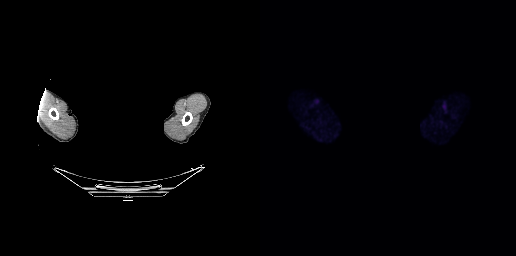
{"image_size":[516,256],"boxes_on":"pet_panel","coord_format":"x0,y0,x1,y1","psma_avid_lesions":false,"deidentification":"head region blacked out before release","modality":"PSMA PET/CT","view":"axial","tracer":"18F"}